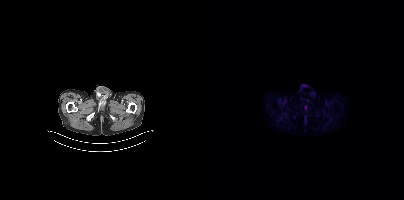
Technique: Two-panel axial: CT | PSMA PET, 18F-PSMA tracer. acquired on Siemens Biograph mCT Flow 20. PET matrix 200×200, 4.1 mm in-plane voxel size.
Findings: No PSMA-avid tumor lesions on this slice.